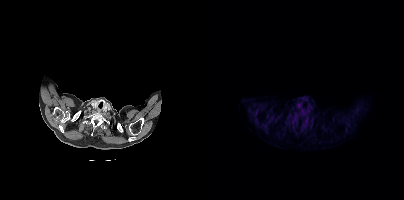
This slice has no annotated PSMA-avid lesion. Left: CT. Right: PSMA PET, same axial level, 18F tracer. Acquired on Siemens Biograph mCT Flow 20.